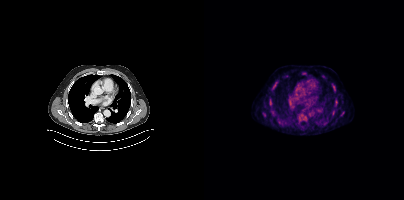
{"modality":"PSMA PET/CT","view":"axial","tracer":"18F","image_size":[404,200],"boxes_on":"pet_panel","coord_format":"x0,y0,x1,y1","partial":true,"lesion_bboxes":[],"small_foci_centers":[[274,84],[270,102]]}